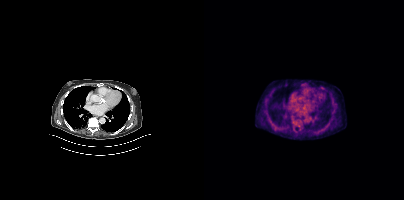
Technique: Left: CT. Right: PSMA PET, same axial level, 18F tracer. slice position z = -1166 mm.
Findings: Only PSMA-avid lesion pieces thinner than 2 PET voxels on this slice (not listed).